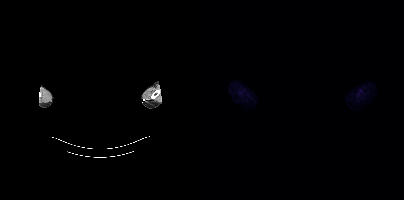
{"modality":"PSMA PET/CT","view":"axial","tracer":"18F","image_size":[404,200],"boxes_on":"pet_panel","coord_format":"x0,y0,x1,y1","psma_avid_lesions":false,"deidentification":"face masked with black rectangle"}